Paired axial CT (left) and PSMA PET (right), [68Ga]Ga-PSMA-11 tracer. Acquired on Siemens Biograph mCT Flow 20. PET matrix 200×200, 4.1 mm in-plane voxel size.
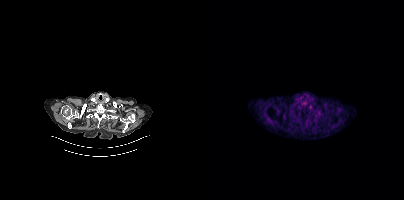
No tumor lesions annotated on this slice.